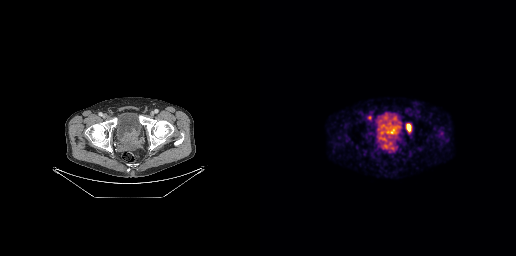
Findings: Coordinates are pixels of the whole 516×256 image, on the PET (right) panel. PSMA-avid tumor lesion bounding boxes (x1, y1, x2, y2): x1=383 y1=124 x2=399 y2=141; x1=406 y1=124 x2=411 y2=131. Small PSMA-avid focus (2 to 4 PET voxels across) near (center x, center y): (369, 118).
Technique: Paired axial CT (left) and PSMA PET (right), 68Ga tracer. acquired on GE Discovery 690. slice 63 of 263.